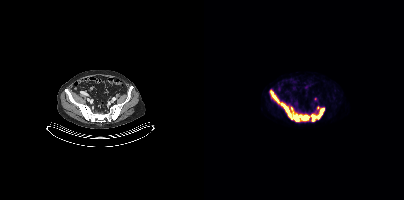
Paired axial CT (left) and PSMA PET (right), 18F tracer. PET matrix 200×200, 4.1 mm in-plane voxel size. Coordinates are pixels of the whole 404×200 image, on the PET (right) panel. (showing 3 of 5 foci) PSMA-avid tumor lesion bounding boxes (x1, y1, x2, y2): x1=270 y1=90 x2=308 y2=121; x1=311 y1=108 x2=324 y2=121. Small PSMA-avid focus (2 to 4 PET voxels across) near (center x, center y): (291, 108).